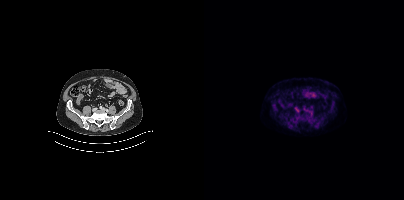
modality: PSMA PET/CT | tracer: 18F-PSMA | view: axial | PET matrix: 200×200
Coordinates are pixels of the whole 404×200 image, on the PET (right) panel. PSMA-avid tumor lesion bounding box (x1, y1, x2, y2): x1=294 y1=107 x2=299 y2=110.